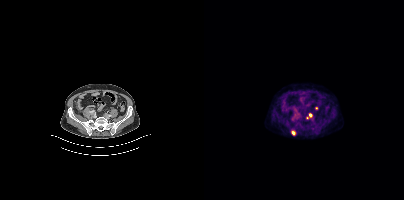
Left: CT. Right: PSMA PET, same axial level, [18F]PSMA-1007 tracer. Slice position z = -889 mm. Coordinates are pixels of the whole 404×200 image, on the PET (right) panel. (showing 2 of 3 foci) PSMA-avid tumor lesion bounding box (x0, y0)-(x1, y1): (291, 129)-(296, 135). Small PSMA-avid focus (2 to 4 PET voxels across) near (center x, center y): (310, 114).